Technique: Two-panel axial: CT | PSMA PET, [18F]PSMA-1007 tracer. PET matrix 200×200, 4.1 mm in-plane voxel size.
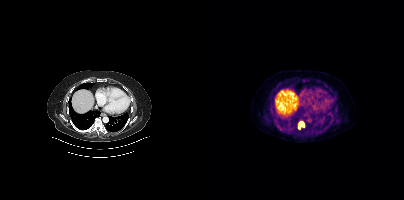
Findings: Coordinates are pixels of the whole 404×200 image, on the PET (right) panel. PSMA-avid tumor lesion bounding box (x0, y0)-(x1, y1): (299, 122)-(304, 126). Small PSMA-avid focus (2 to 4 PET voxels across) near (center x, center y): (299, 127).